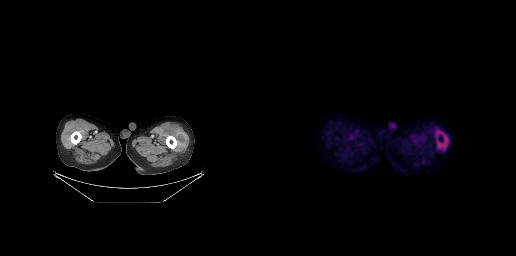
{"modality":"PSMA PET/CT","view":"axial","tracer":"18F","image_size":[516,256],"boxes_on":"pet_panel","coord_format":"x0,y0,x1,y1","psma_avid_lesions":false}